Technique: Two-panel axial: CT | PSMA PET, 18F tracer. slice position z = -1420 mm. PET matrix 200×200, 4.1 mm in-plane voxel size.
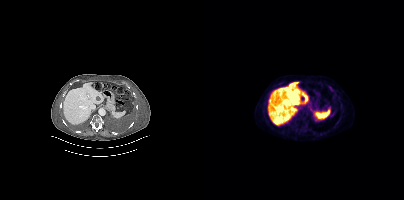
Findings: Coordinates are pixels of the whole 404×200 image, on the PET (right) panel. PSMA-avid tumor lesion bounding box (x0,y0,x1,y1): [329,86,332,90]. Small PSMA-avid foci (2 to 4 PET voxels across) near (center x, center y): (307, 101); (333, 113).